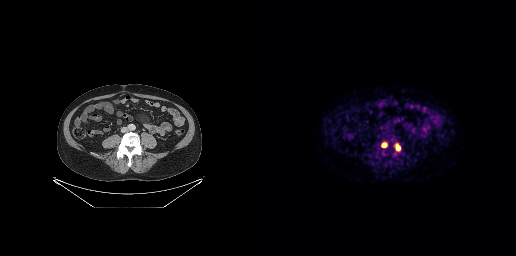
Two-panel axial: CT | PSMA PET, 68Ga tracer. PET matrix 256×256, 2.7 mm in-plane voxel size.
Coordinates are pixels of the whole 516×256 image, on the PET (right) panel. PSMA-avid tumor lesion bounding boxes:
| # | x0 | y0 | x1 | y1 |
|---|---|---|---|---|
| 1 | 396 | 144 | 400 | 150 |
| 2 | 382 | 143 | 386 | 147 |